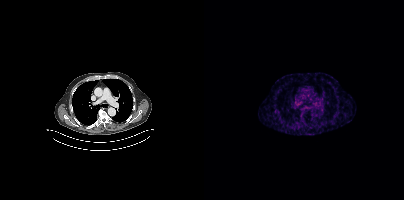
No tumor lesions annotated on this slice.